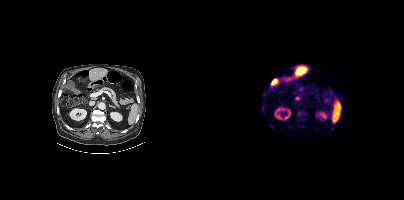
Findings: Coordinates are pixels of the whole 404×200 image, on the PET (right) panel. (showing 3 of 4 foci) PSMA-avid tumor lesion bounding box (x0, y0)-(x1, y1): (297, 111)-(306, 116). Small PSMA-avid foci (2 to 4 PET voxels across) near (center x, center y): (297, 98) / (302, 126).
- Left: CT. Right: PSMA PET, same axial level, 18F-PSMA tracer
- PET matrix 200×200, 4.1 mm in-plane voxel size